Two-panel axial: CT | PSMA PET, 68Ga-PSMA tracer.
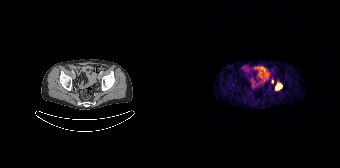
Coordinates are pixels of the whole 340×168 image, on the PET (right) panel. PSMA-avid tumor lesion bounding box (x0,y0,x1,y1): [276,84,281,89]. Small PSMA-avid focus (2 to 4 PET voxels across) near (center x, center y): (272, 81).